Two-panel axial: CT | PSMA PET, 68Ga tracer. PET matrix 200×200, 4.1 mm in-plane voxel size.
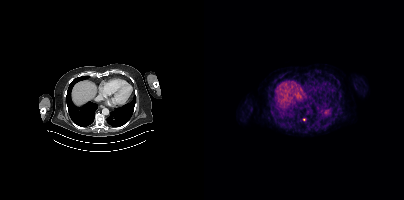
Coordinates are pixels of the whole 404×200 image, on the PET (right) panel. Small PSMA-avid focus (2 to 4 PET voxels across) near (center x, center y): (304, 119).